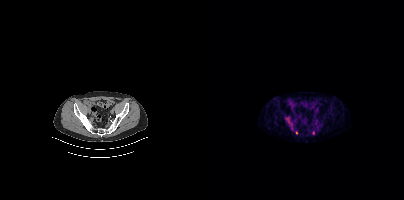
Two-panel axial: CT | PSMA PET, 68Ga tracer. Acquired on Siemens Biograph mCT Flow 20. Slice position z = -979 mm. Coordinates are pixels of the whole 404×200 image, on the PET (right) panel. (showing 1 of 2 foci) Small PSMA-avid focus (2 to 4 PET voxels across) near (center x, center y): (296, 132).